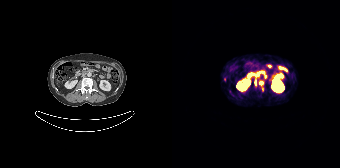
Left: CT. Right: PSMA PET, same axial level, 68Ga tracer. Slice position z = -1148 mm. PET matrix 168×168, 4.1 mm in-plane voxel size. Coordinates are pixels of the whole 340×168 image, on the PET (right) panel. (showing 1 of 2 foci) PSMA-avid tumor lesion bounding box (x1, y1, x2, y2): x1=259 y1=81 x2=264 y2=91.